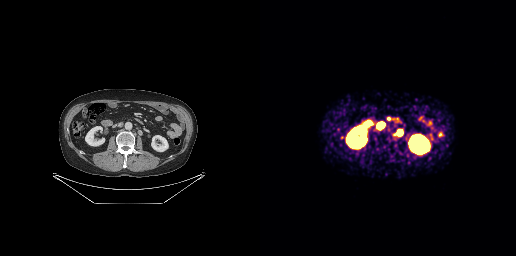
Coordinates are pixels of the whole 516×256 image, on the PET (right) panel. PSMA-avid tumor lesion bounding boxes (x0, y0)-(x1, y1): (378, 122)-(384, 128) | (398, 130)-(401, 134). Small PSMA-avid focus (2 to 4 PET voxels across) near (center x, center y): (388, 118). Paired axial CT (left) and PSMA PET (right), 68Ga tracer. PET matrix 256×256, 2.7 mm in-plane voxel size.